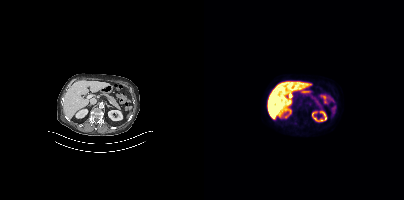
{"modality":"PSMA PET/CT","view":"axial","tracer":"18F","image_size":[404,200],"boxes_on":"pet_panel","coord_format":"x0,y0,x1,y1","psma_avid_lesions":false}